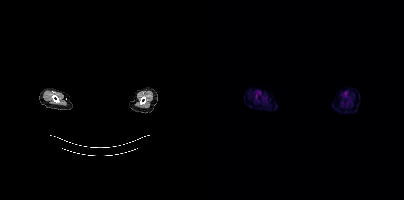
No PSMA-avid tumor lesions on this slice. Any black rectangle over the head is a privacy mask, not anatomy. Two-panel axial: CT | PSMA PET, 18F-PSMA tracer. Acquired on Siemens Biograph mCT Flow 20.